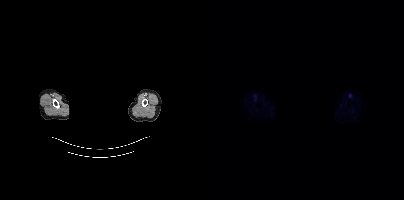
{"modality":"PSMA PET/CT","view":"axial","tracer":"18F-PSMA","image_size":[404,200],"boxes_on":"pet_panel","coord_format":"x0,y0,x1,y1","psma_avid_lesions":false,"redaction":"rectangular block over head set to black"}